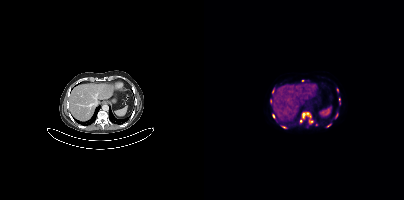
- Paired axial CT (left) and PSMA PET (right), [18F]PSMA-1007 tracer
Findings: Coordinates are pixels of the whole 404×200 image, on the PET (right) panel. (showing 10 of 13 foci) PSMA-avid tumor lesion bounding boxes (x0,y0,x1,y1): [302,112,310,118], [326,124,331,127], [272,88,274,93], [337,88,338,92]. Small PSMA-avid foci (2 to 4 PET voxels across) near (center x, center y): (310, 121), (273, 115), (300, 121), (303, 80), (270, 101), (336, 115).